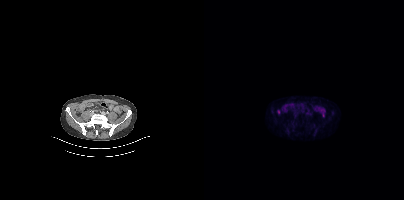
Coordinates are pixels of the whole 404×200 image, on the PET (right) panel. Small PSMA-avid focus (2 to 4 PET voxels across) near (center x, center y): (278, 111). Left: CT. Right: PSMA PET, same axial level, 18F tracer. Acquired on Siemens Biograph mCT Flow 20. Slice 137 of 435.